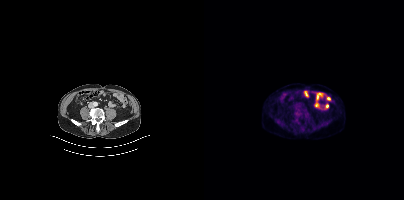
Paired axial CT (left) and PSMA PET (right), [18F]PSMA-1007 tracer. Acquired on Siemens Biograph mCT Flow 20. Slice 167 of 442. Negative for PSMA-avid disease on this slice.